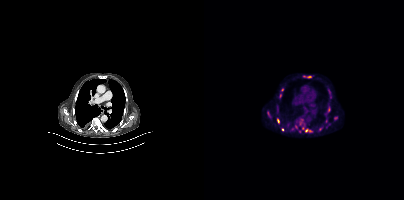
{"modality":"PSMA PET/CT","view":"axial","tracer":"18F","image_size":[404,200],"boxes_on":"pet_panel","coord_format":"x0,y0,x1,y1","partial":true,"lesion_bboxes":[[299,119,312,132],[267,111,271,117],[277,119,280,124],[304,76,310,77]],"small_foci_centers":[[296,126],[335,118],[277,106],[296,121],[299,131],[282,89],[326,120],[280,95],[292,128]]}